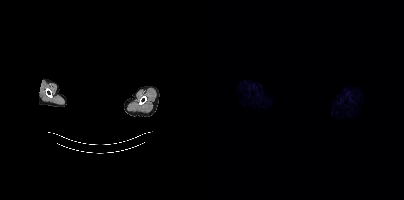
{"modality":"PSMA PET/CT","view":"axial","tracer":"68Ga","image_size":[404,200],"boxes_on":"pet_panel","coord_format":"x0,y0,x1,y1","redaction":"facial region redacted","psma_avid_lesions":false}